- Two-panel axial: CT | PSMA PET, [68Ga]Ga-PSMA-11 tracer
- acquired on GE Discovery 690
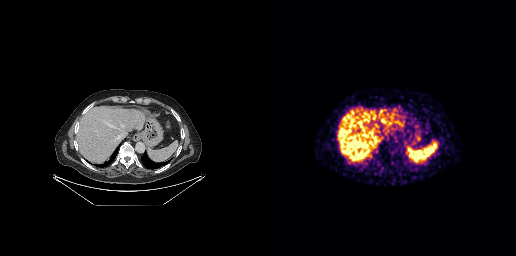
Findings: This slice has no annotated PSMA-avid lesion.